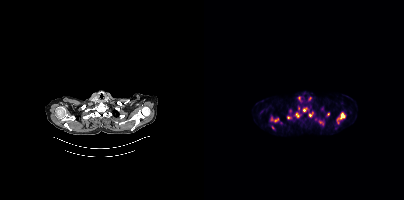
Left: CT. Right: PSMA PET, same axial level, [18F]PSMA-1007 tracer.
Coordinates are pixels of the whole 404×200 image, on the PET (right) panel. PSMA-avid tumor lesion bounding boxes (partial; 2 more foci not listed):
| # | x0 | y0 | x1 | y1 |
|---|---|---|---|---|
| 1 | 337 | 112 | 345 | 123 |
| 2 | 270 | 117 | 278 | 122 |
| 3 | 294 | 112 | 300 | 118 |
| 4 | 287 | 116 | 291 | 119 |
Small PSMA-avid foci (2 to 4 PET voxels across) near (center x, center y): (304, 109); (310, 115); (328, 114); (273, 127); (290, 111); (320, 122).